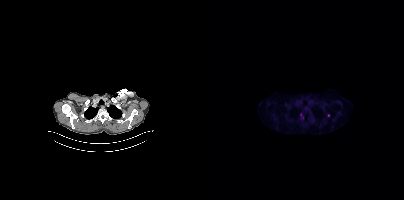
Coordinates are pixels of the whole 404×200 image, on the PET (right) panel. Small PSMA-avid foci (2 to 4 PET voxels across) near (center x, center y): (301, 115) | (328, 115). Two-panel axial: CT | PSMA PET, 18F-PSMA tracer. Slice 327 of 405. PET matrix 200×200, 4.1 mm in-plane voxel size.